Paired axial CT (left) and PSMA PET (right), 18F-PSMA tracer. Acquired on Siemens Biograph mCT Flow 20. Slice position z = -1152 mm. PET matrix 200×200, 4.1 mm in-plane voxel size.
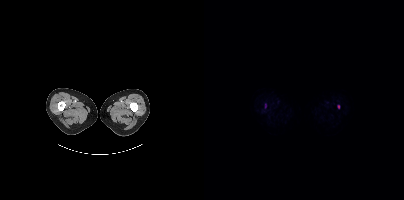
Coordinates are pixels of the whole 404×200 image, on the PET (right) panel. Small PSMA-avid foci (2 to 4 PET voxels across) near (center x, center y): (338, 106) | (265, 104).